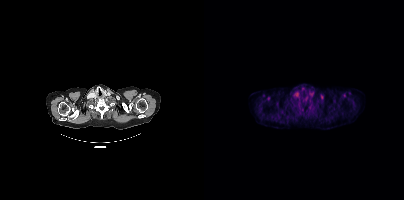
Negative for PSMA-avid disease on this slice. Two-panel axial: CT | PSMA PET, 18F tracer.